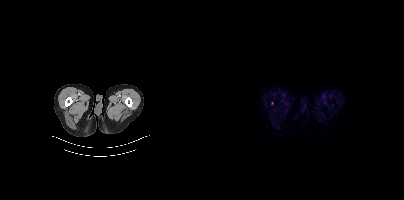
Only PSMA-avid lesion pieces thinner than 2 PET voxels on this slice (not listed).